modality: PSMA PET/CT | tracer: 18F | view: axial
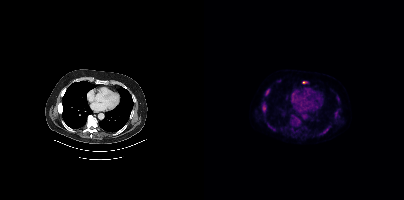
Coordinates are pixels of the whole 404×200 image, on the PET (right) panel. (showing 3 of 4 foci) PSMA-avid tumor lesion bounding boxes (x0, y0)-(x1, y1): (265, 89)-(269, 95) / (262, 103)-(266, 109) / (302, 81)-(306, 83).